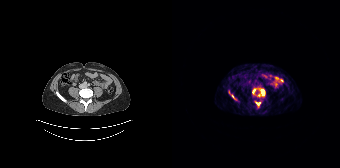
Coordinates are pixels of the whole 340×168 image, on the PET (right) panel. PSMA-avid tumor lesion bounding boxes (x0,y0,x1,y1): [229,91,236,100], [261,89,264,95]. Small PSMA-avid foci (2 to 4 PET voxels across) near (center x, center y): (258, 104), (253, 90).
modality: PSMA PET/CT | tracer: [68Ga]Ga-PSMA-11 | view: axial